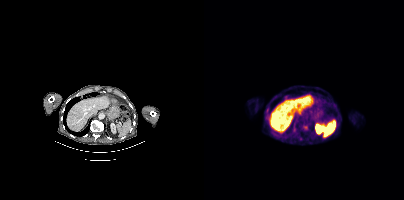
Findings: Coordinates are pixels of the whole 404×200 image, on the PET (right) panel. PSMA-avid tumor lesion bounding box (x0, y0)-(x1, y1): (298, 136)-(302, 140). Small PSMA-avid focus (2 to 4 PET voxels across) near (center x, center y): (305, 127).
Technique: Two-panel axial: CT | PSMA PET, [18F]PSMA-1007 tracer. acquired on Siemens Biograph mCT Flow 20. slice 213 of 403.